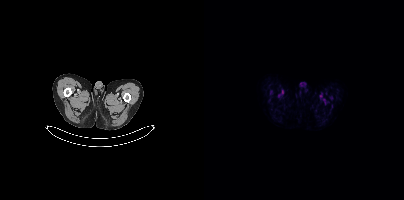
{"modality":"PSMA PET/CT","view":"axial","tracer":"[18F]PSMA-1007","image_size":[404,200],"boxes_on":"pet_panel","coord_format":"x0,y0,x1,y1","psma_avid_lesions":false}